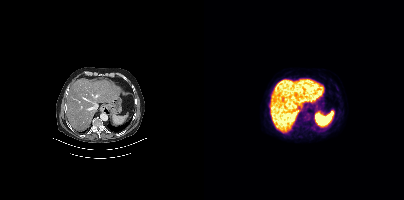
- Paired axial CT (left) and PSMA PET (right), 18F-PSMA tracer
Findings: No PSMA-avid tumor lesions on this slice.